- Paired axial CT (left) and PSMA PET (right), [18F]PSMA-1007 tracer
- acquired on GE Discovery 690
- slice position z = -541 mm
- PET matrix 256×256, 2.7 mm in-plane voxel size
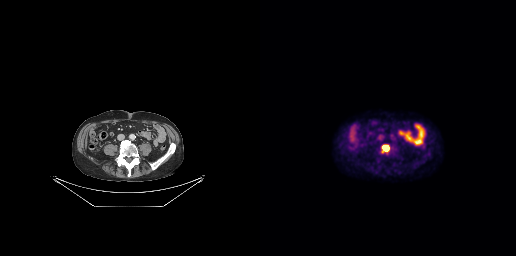
Findings: Coordinates are pixels of the whole 516×256 image, on the PET (right) panel. PSMA-avid tumor lesion bounding box (x0,y0,x1,y1): [382,145,389,151].